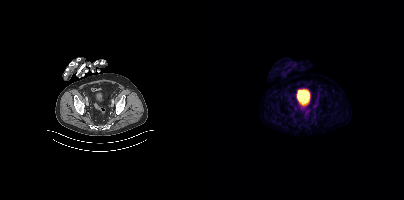
{"image_size":[404,200],"boxes_on":"pet_panel","coord_format":"x0,y0,x1,y1","psma_avid_lesions":false,"modality":"PSMA PET/CT","view":"axial","tracer":"68Ga"}